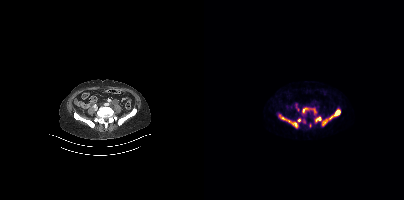
Technique: Paired axial CT (left) and PSMA PET (right), [68Ga]Ga-PSMA-11 tracer. acquired on Siemens Biograph mCT Flow 20. slice position z = 508 mm. PET matrix 200×200, 4.1 mm in-plane voxel size.
Findings: Coordinates are pixels of the whole 404×200 image, on the PET (right) panel. PSMA-avid tumor lesion bounding boxes (x0, y0)-(x1, y1): (278, 113)-(298, 127); (316, 117)-(328, 126); (335, 109)-(340, 114); (309, 108)-(316, 114); (302, 107)-(307, 113); (330, 115)-(334, 119). Small PSMA-avid foci (2 to 4 PET voxels across) near (center x, center y): (304, 121); (310, 125); (299, 120).